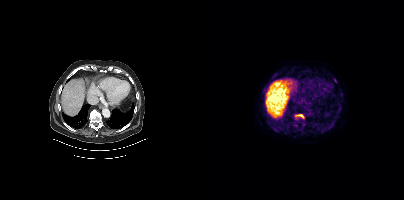
modality: PSMA PET/CT | tracer: [18F]PSMA-1007 | view: axial
Coordinates are pixels of the whole 404×200 image, on the PET (right) panel. PSMA-avid tumor lesion bounding boxes (x0,y0,x1,y1): [295,114,304,119]; [334,78,336,82].